Technique: Two-panel axial: CT | PSMA PET, [18F]PSMA-1007 tracer. slice 269 of 367.
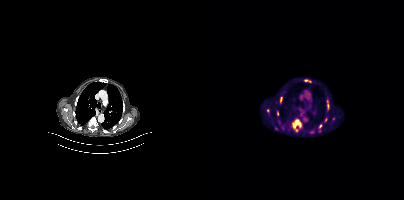
Findings: Coordinates are pixels of the whole 404×200 image, on the PET (right) panel. (showing 9 of 11 foci) PSMA-avid tumor lesion bounding boxes (x0, y0)-(x1, y1): (292, 119)-(301, 129) / (327, 102)-(329, 109) / (310, 130)-(314, 133) / (277, 111)-(279, 116). Small PSMA-avid foci (2 to 4 PET voxels across) near (center x, center y): (268, 110) / (276, 128) / (284, 92) / (280, 102) / (282, 96).